- Two-panel axial: CT | PSMA PET, 68Ga tracer
- acquired on GE Discovery 690
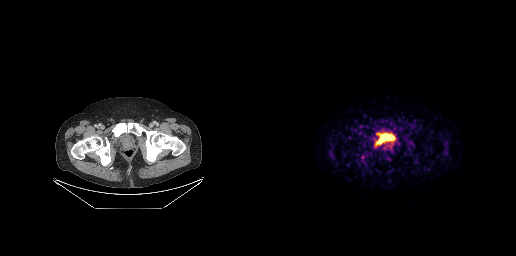
Findings: Coordinates are pixels of the whole 516×256 image, on the PET (right) panel. (showing 1 of 2 foci) PSMA-avid tumor lesion bounding box (x0,y0,x1,y1): [376,133,384,138].